modality: PSMA PET/CT | tracer: 68Ga | view: axial | PET matrix: 200×200
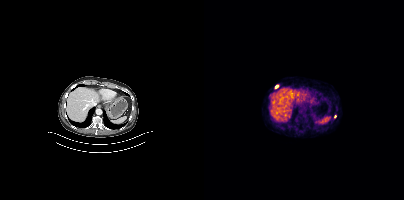
Coordinates are pixels of the whole 404×200 image, on the PET (right) panel. (showing 1 of 2 foci) Small PSMA-avid focus (2 to 4 PET voxels across) near (center x, center y): (276, 86).